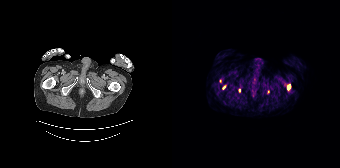
{"modality":"PSMA PET/CT","view":"axial","tracer":"68Ga-PSMA","image_size":[340,168],"boxes_on":"pet_panel","coord_format":"x0,y0,x1,y1","partial":true,"lesion_bboxes":[[287,85,290,89]],"small_foci_centers":[[239,90],[223,87]]}